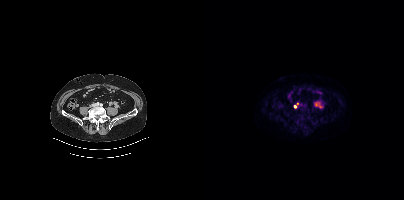
- Two-panel axial: CT | PSMA PET, [18F]PSMA-1007 tracer
- acquired on Siemens Biograph mCT Flow 20
Findings: Coordinates are pixels of the whole 404×200 image, on the PET (right) panel. (showing 1 of 2 foci) Small PSMA-avid focus (2 to 4 PET voxels across) near (center x, center y): (294, 106).